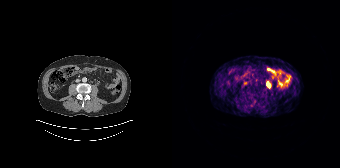
Findings: Coordinates are pixels of the whole 340×168 image, on the PET (right) panel. Small PSMA-avid focus (2 to 4 PET voxels across) near (center x, center y): (267, 84).
Technique: Left: CT. Right: PSMA PET, same axial level, 68Ga-PSMA tracer. slice position z = -1362 mm. PET matrix 168×168, 4.1 mm in-plane voxel size.